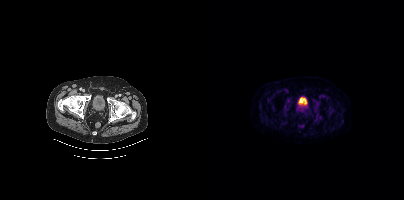
{"modality":"PSMA PET/CT","view":"axial","tracer":"18F-PSMA","image_size":[404,200],"boxes_on":"pet_panel","coord_format":"x0,y0,x1,y1","psma_avid_lesions":false}